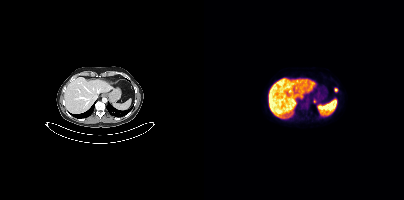
Left: CT. Right: PSMA PET, same axial level, 18F-PSMA tracer. Slice 249 of 429. Coordinates are pixels of the whole 404×200 image, on the PET (right) panel. PSMA-avid tumor lesion bounding box (x0,y0,x1,y1): [313,98,316,103]. Small PSMA-avid focus (2 to 4 PET voxels across) near (center x, center y): (335, 89).